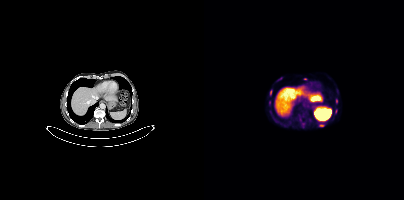
{"modality":"PSMA PET/CT","view":"axial","tracer":"18F","image_size":[404,200],"boxes_on":"pet_panel","coord_format":"x0,y0,x1,y1","partial":true,"lesion_bboxes":[[270,90,271,94]],"small_foci_centers":[[321,125],[336,101]]}